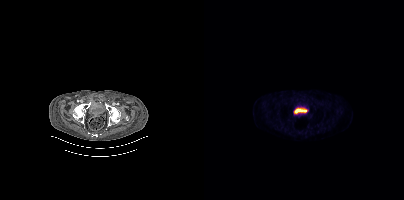
No tumor lesions annotated on this slice.